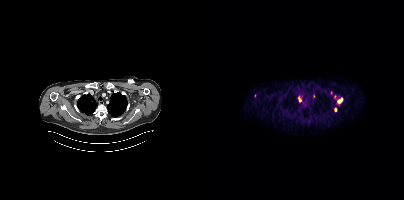
Paired axial CT (left) and PSMA PET (right), 68Ga-PSMA tracer. Acquired on Siemens Biograph mCT Flow 20. PET matrix 200×200, 4.1 mm in-plane voxel size. Coordinates are pixels of the whole 404×200 image, on the PET (right) panel. (showing 6 of 7 foci) PSMA-avid tumor lesion bounding boxes (x0, y0)-(x1, y1): (298, 97)-(301, 101); (338, 99)-(342, 103). Small PSMA-avid foci (2 to 4 PET voxels across) near (center x, center y): (335, 109); (331, 92); (313, 96); (334, 97).